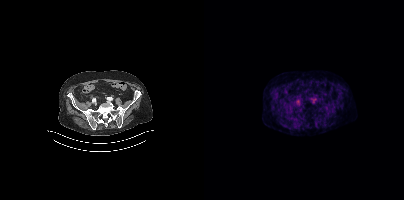
{"modality":"PSMA PET/CT","view":"axial","tracer":"18F-PSMA","image_size":[404,200],"boxes_on":"pet_panel","coord_format":"x0,y0,x1,y1","psma_avid_lesions":false}